Technique: Paired axial CT (left) and PSMA PET (right), 68Ga tracer. acquired on Siemens Biograph mCT Flow 20.
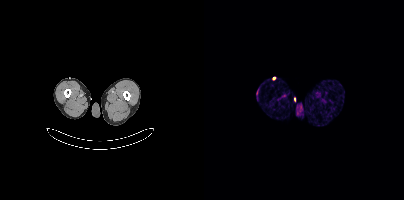
Findings: Negative for PSMA-avid disease on this slice.